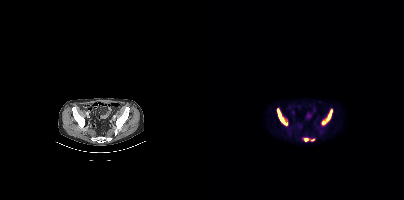
Coordinates are pixels of the whole 404×200 image, on the PET (right) panel. (showing 4 of 5 foci) PSMA-avid tumor lesion bounding boxes (x0, y0)-(x1, y1): (321, 109)-(332, 125) / (277, 109)-(286, 124). Small PSMA-avid foci (2 to 4 PET voxels across) near (center x, center y): (313, 140) / (306, 139).
modality: PSMA PET/CT | tracer: 18F | view: axial